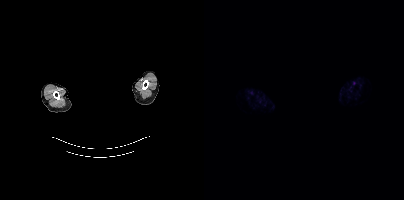
Head region blanked for anonymization (face removed). Paired axial CT (left) and PSMA PET (right), 68Ga-PSMA tracer. Negative for PSMA-avid disease on this slice.